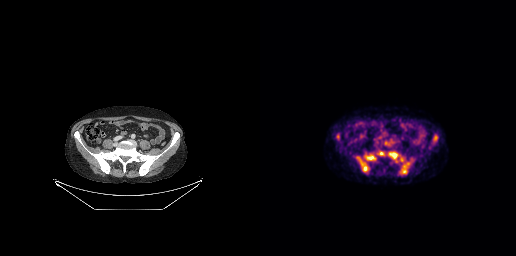
{"modality":"PSMA PET/CT","view":"axial","tracer":"18F-PSMA","image_size":[516,256],"boxes_on":"pet_panel","coord_format":"x0,y0,x1,y1","lesion_bboxes":[[390,153,410,174],[357,157,368,171],[364,153,376,160]],"small_foci_centers":[[381,153]]}